Two-panel axial: CT | PSMA PET, 18F-PSMA tracer. Slice position z = -1300 mm. PET matrix 168×168, 4.1 mm in-plane voxel size.
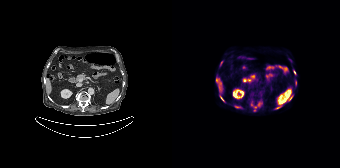
Coordinates are pixels of the whole 340×168 image, on the PET (right) panel. PSMA-avid tumor lesion bounding boxes (partial; 2 more foci not listed):
| # | x0 | y0 | x1 | y1 |
|---|---|---|---|---|
| 1 | 220 | 95 | 224 | 101 |
| 2 | 235 | 106 | 240 | 108 |
| 3 | 277 | 106 | 281 | 108 |
Small PSMA-avid foci (2 to 4 PET voxels across) near (center x, center y): (294, 72); (258, 104); (221, 62); (251, 104).